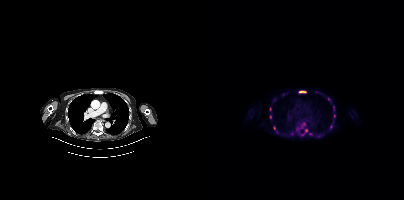
Two-panel axial: CT | PSMA PET, 18F-PSMA tracer. Acquired on Siemens Biograph mCT Flow 20.
Coordinates are pixels of the whole 404×200 image, on the PET (right) panel. PSMA-avid tumor lesion bounding boxes (partial; 2 more foci not listed):
| # | x0 | y0 | x1 | y1 |
|---|---|---|---|---|
| 1 | 299 | 91 | 306 | 93 |
| 2 | 269 | 107 | 271 | 111 |
| 3 | 333 | 106 | 334 | 110 |
Small PSMA-avid foci (2 to 4 PET voxels across) near (center x, center y): (306, 130); (274, 127); (310, 134); (270, 116); (331, 126); (304, 124); (300, 128); (292, 133); (328, 99); (334, 116); (283, 94); (274, 99).